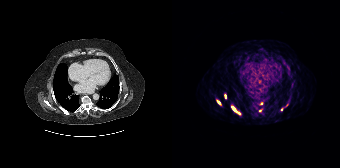
Coordinates are pixels of the whole 340×168 image, on the PET (right) panel. (showing 6 of 7 foci) PSMA-avid tumor lesion bounding boxes (x1, y1, x2, y2): x1=231 y1=106 x2=240 y2=114 / x1=217 y1=100 x2=220 y2=104 / x1=225 y1=94 x2=226 y2=98. Small PSMA-avid foci (2 to 4 PET voxels across) near (center x, center y): (282, 109) / (260, 110) / (261, 103).